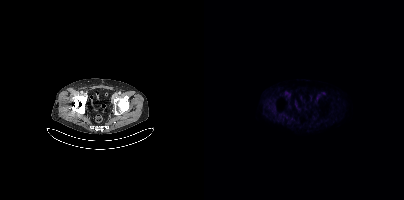
{"modality":"PSMA PET/CT","view":"axial","tracer":"18F","image_size":[404,200],"boxes_on":"pet_panel","coord_format":"x0,y0,x1,y1","psma_avid_lesions":false}